Two-panel axial: CT | PSMA PET, [18F]PSMA-1007 tracer. Slice position z = -454 mm.
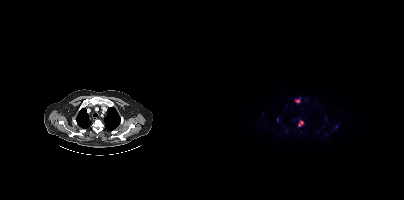
Coordinates are pixels of the whole 404×200 image, on the PET (right) panel. PSMA-avid tumor lesion bounding boxes (partial; 1 more focus not listed):
| # | x0 | y0 | x1 | y1 |
|---|---|---|---|---|
| 1 | 298 | 121 | 303 | 126 |
| 2 | 295 | 99 | 300 | 102 |